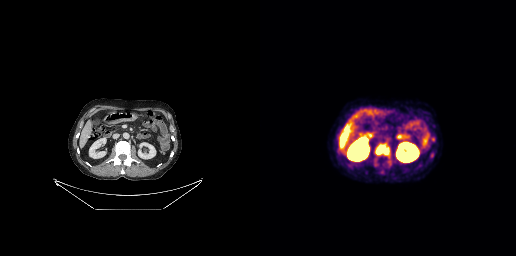
Coordinates are pixels of the whole 516×256 image, on the PET (right) panel. PSMA-avid tumor lesion bounding box (x0,y0,x1,y1): [376,144,389,155].